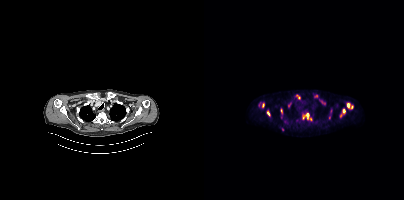
Coordinates are pixels of the whole 404×200 image, on the PET (right) panel. (showing 12 of 17 foci) PSMA-avid tumor lesion bounding boxes (x1, y1, x2, y2): x1=340 y1=108 x2=345 y2=117 | x1=346 y1=103 x2=352 y2=109 | x1=288 y1=102 x2=291 y2=107 | x1=296 y1=95 x2=300 y2=99 | x1=306 y1=113 x2=308 y2=118 | x1=267 y1=111 x2=270 y2=115. Small PSMA-avid foci (2 to 4 PET voxels across) near (center x, center y): (316, 96) | (263, 105) | (281, 110) | (324, 103) | (329, 117) | (282, 129). Two-panel axial: CT | PSMA PET, 18F-PSMA tracer. PET matrix 200×200, 4.1 mm in-plane voxel size.